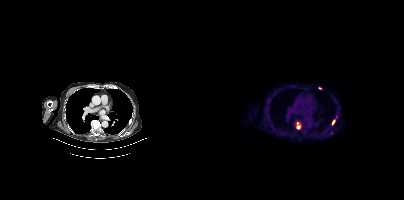
Coordinates are pixels of the whole 404×200 image, on the PET (right) panel. PSMA-avid tumor lesion bounding boxes (partial; 1 more focus not listed):
| # | x0 | y0 | x1 | y1 |
|---|---|---|---|---|
| 1 | 296 | 122 | 300 | 129 |
| 2 | 331 | 119 | 335 | 125 |
Small PSMA-avid focus (2 to 4 PET voxels across) near (center x, center y): (320, 88).
Two-panel axial: CT | PSMA PET, 18F tracer. Acquired on Siemens Biograph mCT Flow 20.